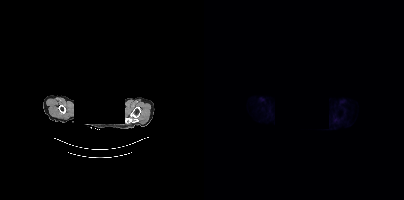
Head region blanked for anonymization (face removed).
No tumor lesions annotated on this slice.